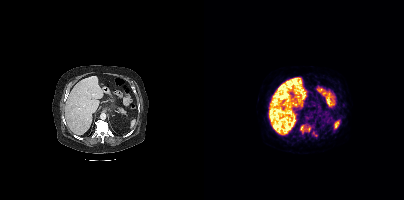
Two-panel axial: CT | PSMA PET, 68Ga tracer. Acquired on Siemens Biograph mCT Flow 20. Slice position z = 617 mm. Coordinates are pixels of the whole 404×200 image, on the PET (right) panel. PSMA-avid tumor lesion bounding box (x1, y1, x2, y2): x1=300 y1=125 x2=310 y2=132. Small PSMA-avid focus (2 to 4 PET voxels across) near (center x, center y): (316, 135).